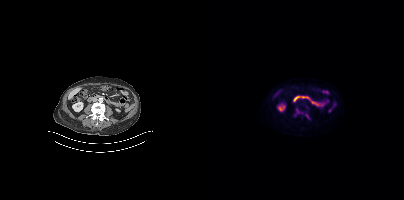
- Paired axial CT (left) and PSMA PET (right), 18F-PSMA tracer
- acquired on Siemens Biograph mCT Flow 20
- PET matrix 200×200, 4.1 mm in-plane voxel size
Findings: Coordinates are pixels of the whole 404×200 image, on the PET (right) panel. PSMA-avid tumor lesion bounding boxes (x0,y0,x1,y1): [294,108,303,116] [305,113,310,119].